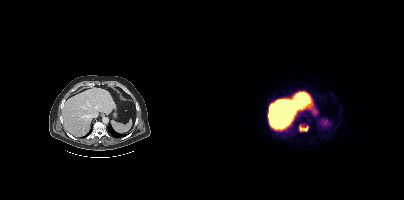
Paired axial CT (left) and PSMA PET (right), 18F-PSMA tracer. Slice 246 of 417. PET matrix 200×200, 4.1 mm in-plane voxel size.
Coordinates are pixels of the whole 404×200 image, on the PET (right) panel. PSMA-avid tumor lesion bounding boxes:
| # | x0 | y0 | x1 | y1 |
|---|---|---|---|---|
| 1 | 299 | 125 | 308 | 131 |